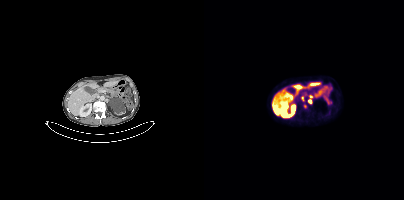
Coordinates are pixels of the whole 404×200 image, on the PET (right) panel. (showing 3 of 4 foci) Small PSMA-avid foci (2 to 4 PET voxels across) near (center x, center y): (309, 101); (303, 99); (310, 96).